Left: CT. Right: PSMA PET, same axial level, [18F]PSMA-1007 tracer. PET matrix 200×200, 4.1 mm in-plane voxel size.
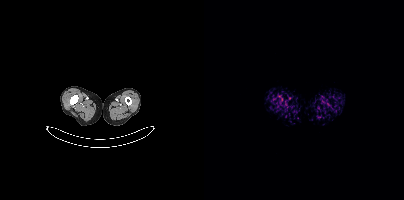
No PSMA-avid tumor lesions on this slice.